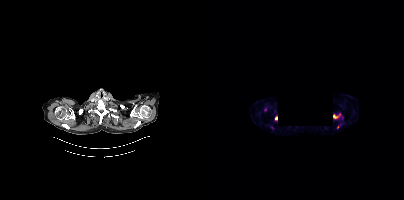
{"modality":"PSMA PET/CT","view":"axial","tracer":"18F-PSMA","image_size":[404,200],"boxes_on":"pet_panel","coord_format":"x0,y0,x1,y1","partial":true,"lesion_bboxes":[[333,114,338,118],[275,115,277,120],[264,107,267,111]],"de-identification":"region blacked out before release"}